Technique: Paired axial CT (left) and PSMA PET (right), [18F]PSMA-1007 tracer. acquired on Siemens Biograph mCT Flow 20. slice 377 of 427. PET matrix 200×200, 4.1 mm in-plane voxel size.
Note: Any black rectangle over the head is a privacy mask, not anatomy.
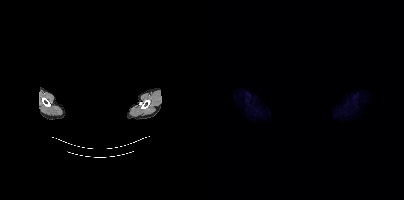
Findings: No PSMA-avid tumor lesions on this slice.